Two-panel axial: CT | PSMA PET, 18F-PSMA tracer. Slice position z = -1309 mm.
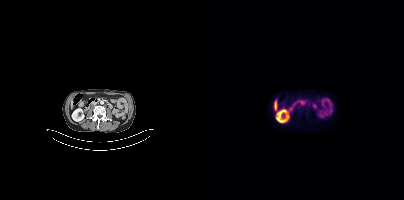
Coordinates are pixels of the whole 404×200 image, on the PET (right) panel. PSMA-avid tumor lesion bounding boxes (partial; 1 more focus not listed):
| # | x0 | y0 | x1 | y1 |
|---|---|---|---|---|
| 1 | 301 | 100 | 304 | 104 |